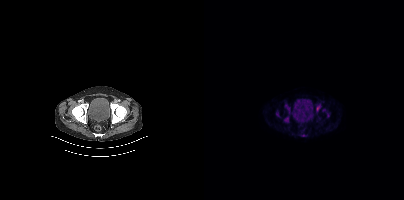
{"modality":"PSMA PET/CT","view":"axial","tracer":"18F","image_size":[404,200],"boxes_on":"pet_panel","coord_format":"x0,y0,x1,y1","partial":true,"lesion_bboxes":[[316,104,321,111],[284,117,288,122],[285,104,289,113]],"small_foci_centers":[[277,114],[328,114],[323,110]]}